Left: CT. Right: PSMA PET, same axial level, [18F]PSMA-1007 tracer. PET matrix 200×200, 4.1 mm in-plane voxel size.
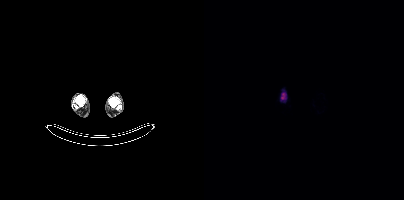
Coordinates are pixels of the whole 404×200 image, on the PET (right) panel. Small PSMA-avid foci (2 to 4 PET voxels across) near (center x, center y): (283, 94); (282, 97).